- Left: CT. Right: PSMA PET, same axial level, 18F tracer
- acquired on Siemens Biograph mCT Flow 20
- slice 84 of 423
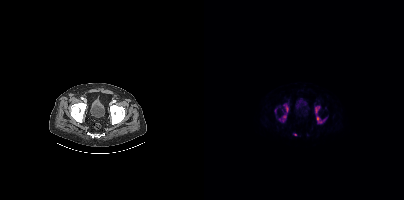
Findings: Coordinates are pixels of the whole 404×200 image, on the PET (right) panel. (showing 4 of 5 foci) PSMA-avid tumor lesion bounding boxes (x1, y1, x2, y2): x1=315 y1=106 x2=326 y2=123 / x1=278 y1=103 x2=288 y2=122 / x1=275 y1=108 x2=277 y2=112. Small PSMA-avid focus (2 to 4 PET voxels across) near (center x, center y): (294, 134).